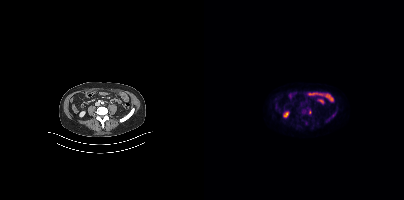
modality: PSMA PET/CT | tracer: 18F-PSMA | view: axial
Coordinates are pixels of the whole 404×200 image, on the PET (right) panel. (showing 1 of 2 foci) Small PSMA-avid focus (2 to 4 PET voxels across) near (center x, center y): (333, 115).